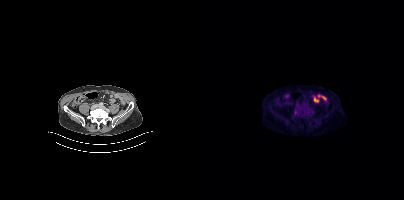
Left: CT. Right: PSMA PET, same axial level, [18F]PSMA-1007 tracer. Acquired on Siemens Biograph mCT Flow 20. PET matrix 200×200, 4.1 mm in-plane voxel size. Only PSMA-avid lesion pieces thinner than 2 PET voxels on this slice (not listed).